- Left: CT. Right: PSMA PET, same axial level, [18F]PSMA-1007 tracer
- acquired on Siemens Biograph 64-4R TruePoint
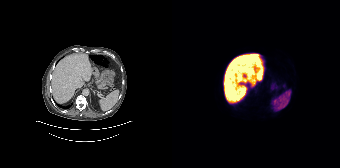
Findings: This slice has no annotated PSMA-avid lesion.